Left: CT. Right: PSMA PET, same axial level, [18F]PSMA-1007 tracer. Slice position z = -382 mm.
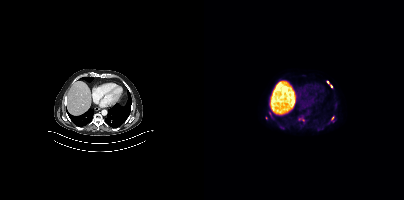
Coordinates are pixels of the whole 404×200 image, on the PET (right) panel. (showing 4 of 7 foci) PSMA-avid tumor lesion bounding box (x0, y0)-(x1, y1): (331, 116)-(334, 120). Small PSMA-avid foci (2 to 4 PET voxels across) near (center x, center y): (328, 82) | (270, 113) | (331, 86).